Technique: Paired axial CT (left) and PSMA PET (right), 18F tracer. PET matrix 200×200, 4.1 mm in-plane voxel size.
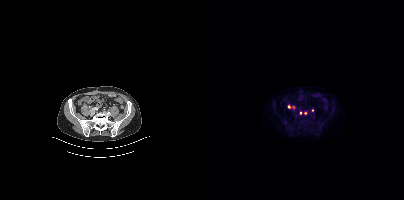
Findings: Coordinates are pixels of the whole 404×200 image, on the PET (right) panel. (showing 4 of 5 foci) Small PSMA-avid foci (2 to 4 PET voxels across) near (center x, center y): (289, 106), (312, 110), (300, 113), (305, 113).